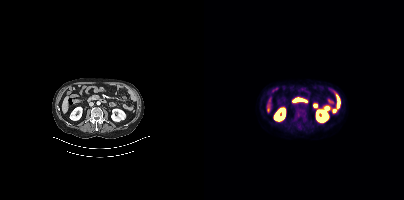
No PSMA-avid tumor lesions on this slice.